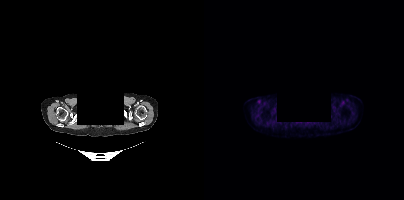
{"modality":"PSMA PET/CT","view":"axial","tracer":"18F-PSMA","image_size":[404,200],"boxes_on":"pet_panel","coord_format":"x0,y0,x1,y1","redaction":"facial region redacted","psma_avid_lesions":false}